Two-panel axial: CT | PSMA PET, [18F]PSMA-1007 tracer. Acquired on Siemens Biograph mCT Flow 20. Slice position z = 306 mm. PET matrix 200×200, 4.1 mm in-plane voxel size.
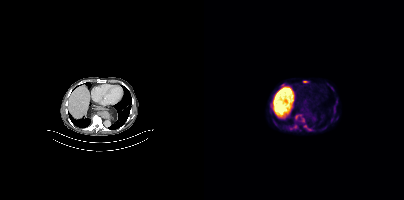
Coordinates are pixels of the whole 404×200 image, on the PET (right) panel. PSMA-avid tumor lesion bounding boxes (partial; 1 more focus not listed):
| # | x0 | y0 | x1 | y1 |
|---|---|---|---|---|
| 1 | 304 | 125 | 313 | 130 |
| 2 | 334 | 106 | 335 | 110 |
| 3 | 303 | 81 | 307 | 82 |
Small PSMA-avid foci (2 to 4 PET voxels across) near (center x, center y): (282, 85); (296, 116); (303, 120); (295, 126).